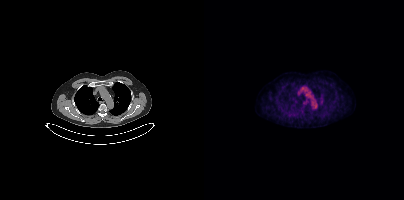
modality: PSMA PET/CT | tracer: [18F]PSMA-1007 | view: axial
No tumor lesions annotated on this slice.